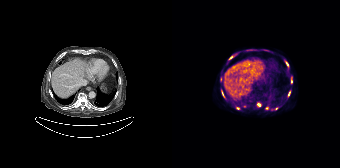
Coordinates are pixels of the whole 340×168 image, on the PET (right) panel. PSMA-avid tumor lesion bounding boxes (partial; 1 more focus not listed):
| # | x0 | y0 | x1 | y1 |
|---|---|---|---|---|
| 1 | 285 | 61 | 288 | 67 |
| 2 | 221 | 90 | 224 | 97 |
| 3 | 291 | 77 | 292 | 83 |
| 4 | 288 | 91 | 290 | 96 |
Small PSMA-avid foci (2 to 4 PET voxels across) near (center x, center y): (258, 104); (230, 57); (238, 108); (272, 109); (266, 108); (276, 108).
Left: CT. Right: PSMA PET, same axial level, 18F-PSMA tracer. Acquired on Siemens Biograph 64-4R TruePoint. Slice 102 of 165. PET matrix 168×168, 4.1 mm in-plane voxel size.